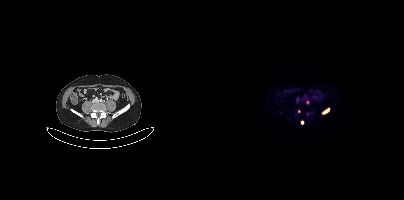
Coordinates are pixels of the whole 404×200 image, on the PET (right) panel. PSMA-avid tumor lesion bounding boxes (x0,y0,x1,y1): [322,109,329,114]; [306,100,309,104]. Small PSMA-avid foci (2 to 4 PET voxels across) near (center x, center y): (298, 111); (302, 122).
modality: PSMA PET/CT | tracer: [68Ga]Ga-PSMA-11 | view: axial | PET matrix: 200×200